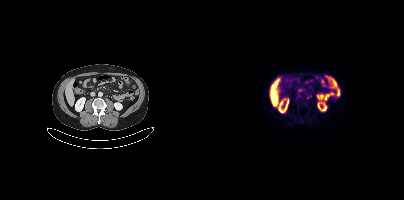
Technique: Left: CT. Right: PSMA PET, same axial level, 18F-PSMA tracer. PET matrix 200×200, 4.1 mm in-plane voxel size.
Findings: Coordinates are pixels of the whole 404×200 image, on the PET (right) panel. (showing 3 of 4 foci) Small PSMA-avid foci (2 to 4 PET voxels across) near (center x, center y): (299, 96) (306, 92) (307, 97).